- head region blanked for anonymization (face removed)
- Left: CT. Right: PSMA PET, same axial level, [18F]PSMA-1007 tracer
- slice 318 of 373
- PET matrix 200×200, 4.1 mm in-plane voxel size
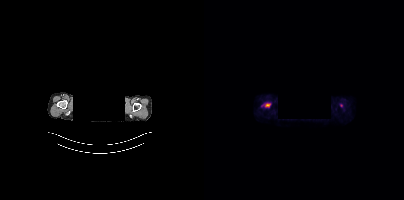
Findings: Coordinates are pixels of the whole 404×200 image, on the PET (right) panel. PSMA-avid tumor lesion bounding box (x0, y0)-(x1, y1): (263, 103)-(270, 107). Small PSMA-avid focus (2 to 4 PET voxels across) near (center x, center y): (341, 105).